Left: CT. Right: PSMA PET, same axial level, 68Ga-PSMA tracer. Acquired on Siemens Biograph 64-4R TruePoint. Slice position z = -540 mm.
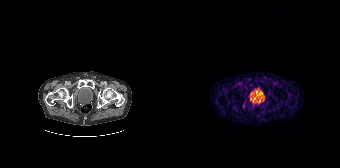
Coordinates are pixels of the whole 340×168 image, on the PET (right) panel. Small PSMA-avid focus (2 to 4 PET voxels across) near (center x, center y): (243, 105).